Paired axial CT (left) and PSMA PET (right), 18F tracer. Slice position z = -736 mm. PET matrix 200×200, 4.1 mm in-plane voxel size.
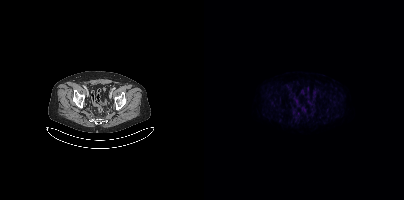
This slice has no annotated PSMA-avid lesion.